Technique: Two-panel axial: CT | PSMA PET, 18F tracer. acquired on Siemens Biograph mCT Flow 20.
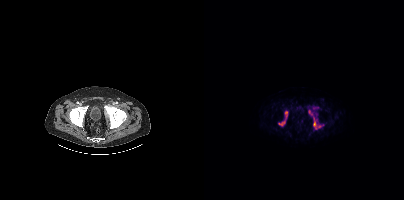
Findings: Coordinates are pixels of the whole 404×200 image, on the PET (right) panel. PSMA-avid tumor lesion bounding boxes (x1, y1, x2, y2): x1=278 y1=110 x2=288 y2=125 | x1=313 y1=119 x2=323 y2=129 | x1=308 y1=109 x2=313 y2=116 | x1=314 y1=106 x2=318 y2=109.